Two-panel axial: CT | PSMA PET, [18F]PSMA-1007 tracer.
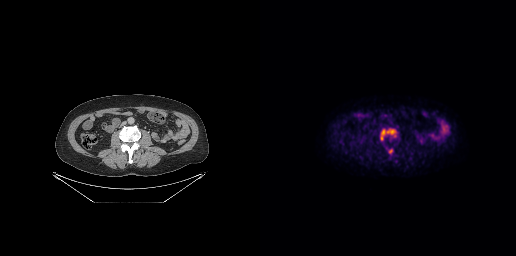
Coordinates are pixels of the whole 516×256 image, on the PET (right) panel. PSMA-avid tumor lesion bounding boxes (x0, y0)-(x1, y1): (380, 129)-(396, 140); (389, 149)-(392, 153).